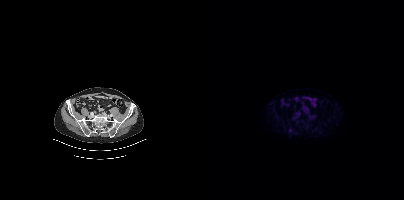
Coordinates are pixels of the whole 404×200 image, on the PET (right) panel. Small PSMA-avid focus (2 to 4 PET voxels across) near (center x, center y): (290, 130).